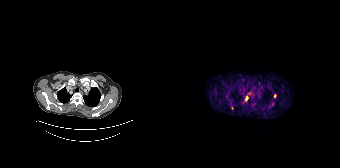
Left: CT. Right: PSMA PET, same axial level, 68Ga-PSMA tracer. Acquired on Siemens Biograph 64-4R TruePoint. Coordinates are pixels of the whole 340×168 image, on the PET (right) panel. (showing 3 of 4 foci) Small PSMA-avid foci (2 to 4 PET voxels across) near (center x, center y): (275, 95); (232, 108); (246, 98).